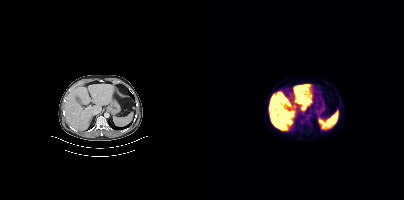
Technique: Two-panel axial: CT | PSMA PET, 18F tracer. acquired on Siemens Biograph mCT Flow 20. slice position z = -570 mm.
Findings: Negative for PSMA-avid disease on this slice.